Two-panel axial: CT | PSMA PET, 68Ga tracer. Acquired on Siemens Biograph 64-4R TruePoint. Slice 124 of 195.
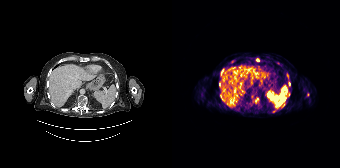
Coordinates are pixels of the whole 340×168 image, on the PET (right) panel. (showing 6 of 7 foci) PSMA-avid tumor lesion bounding box (x1, y1, x2, y2): x1=221 y1=69 x2=223 y2=73. Small PSMA-avid foci (2 to 4 PET voxels across) near (center x, center y): (289, 83) | (219, 84) | (257, 60) | (221, 97) | (256, 99).